- Two-panel axial: CT | PSMA PET, 18F tracer
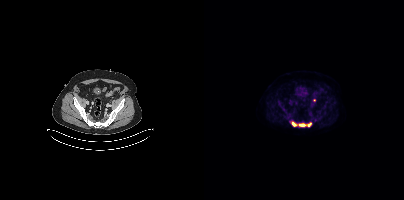
Findings: Coordinates are pixels of the whole 404×200 image, on the PET (right) panel. PSMA-avid tumor lesion bounding box (x0,y0,x1,y1): [291,121,311,126]. Small PSMA-avid focus (2 to 4 PET voxels across) near (center x, center y): (314, 100).